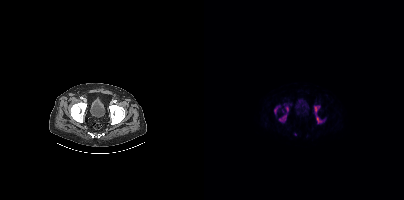
{"modality":"PSMA PET/CT","view":"axial","tracer":"[18F]PSMA-1007","image_size":[404,200],"boxes_on":"pet_panel","coord_format":"x0,y0,x1,y1","partial":true,"lesion_bboxes":[[314,105,325,123],[279,106,288,122],[274,105,280,114]],"small_foci_centers":[[295,134],[282,111]]}